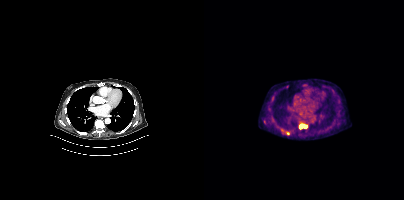
Coordinates are pixels of the whole 404×200 image, on the PET (right) panel. PSMA-avid tumor lesion bounding box (x0, y0)-(x1, y1): (299, 124)-(306, 128). Small PSMA-avid focus (2 to 4 PET voxels across) near (center x, center y): (288, 133).